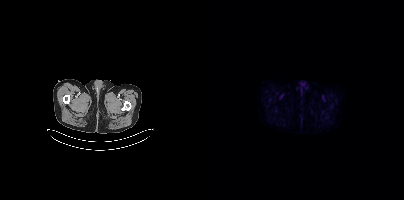
modality: PSMA PET/CT | tracer: 18F | view: axial
Negative for PSMA-avid disease on this slice.